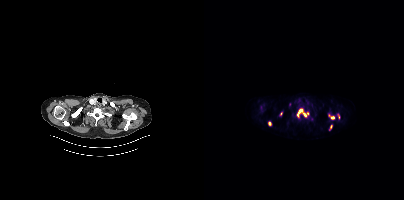
{"modality":"PSMA PET/CT","view":"axial","tracer":"18F-PSMA","image_size":[404,200],"boxes_on":"pet_panel","coord_format":"x0,y0,x1,y1","lesion_bboxes":[[297,108,308,117],[328,114,334,119],[338,114,339,118]],"small_foci_centers":[[269,123],[331,126],[281,113]]}